Two-panel axial: CT | PSMA PET, [18F]PSMA-1007 tracer. Slice 285 of 413. PET matrix 200×200, 4.1 mm in-plane voxel size.
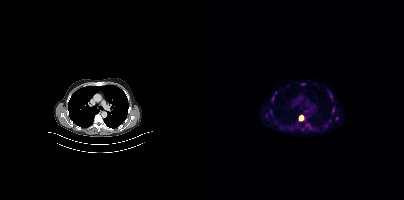
Coordinates are pixels of the whole 404×200 image, on the PET (right) panel. PSMA-avid tumor lesion bounding boxes (partial; 2 more foci not listed):
| # | x0 | y0 | x1 | y1 |
|---|---|---|---|---|
| 1 | 299 | 115 | 303 | 120 |
| 2 | 300 | 83 | 305 | 85 |
| 3 | 332 | 107 | 334 | 113 |
| 4 | 272 | 96 | 274 | 101 |
| 5 | 270 | 110 | 271 | 114 |
Small PSMA-avid foci (2 to 4 PET voxels across) near (center x, center y): (336, 118); (326, 125); (330, 121); (266, 115).